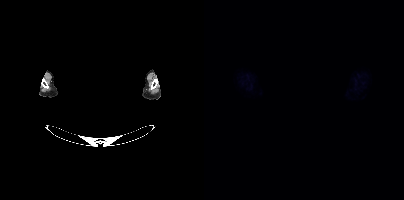
This slice has no annotated PSMA-avid lesion. Two-panel axial: CT | PSMA PET, [18F]PSMA-1007 tracer. Acquired on Siemens Biograph mCT Flow 20. PET matrix 200×200, 4.1 mm in-plane voxel size. An anonymization step blacked out a rectangle over the head in this scan.